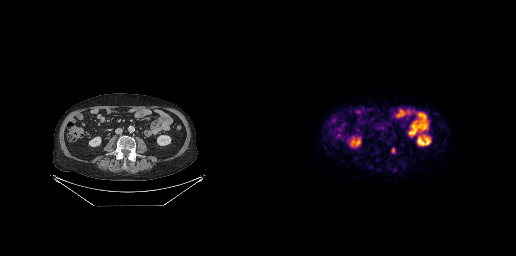
- Two-panel axial: CT | PSMA PET, 18F-PSMA tracer
Findings: Coordinates are pixels of the whole 516×256 image, on the PET (right) panel. PSMA-avid tumor lesion bounding box (x1, y1, x2, y2): x1=391 y1=147 x2=395 y2=153.